Head region blanked for anonymization (face removed).
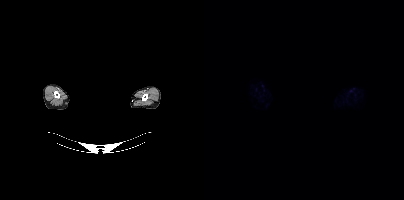
No PSMA-avid tumor lesions on this slice.